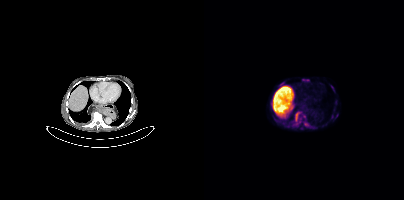
{"modality":"PSMA PET/CT","view":"axial","tracer":"[18F]PSMA-1007","image_size":[404,200],"boxes_on":"pet_panel","coord_format":"x0,y0,x1,y1","partial":true,"lesion_bboxes":[[295,112,301,121],[304,123,308,125]],"small_foci_centers":[[304,116],[296,123],[299,121]]}